modality: PSMA PET/CT | tracer: 18F | view: axial
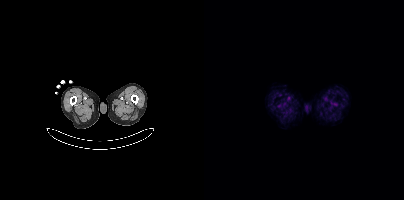
Negative for PSMA-avid disease on this slice.